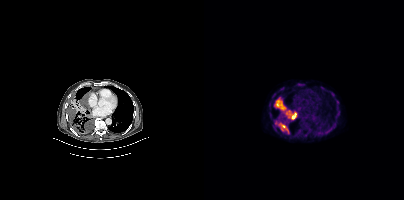
Technique: Paired axial CT (left) and PSMA PET (right), 18F tracer. slice 285 of 452. PET matrix 200×200, 4.1 mm in-plane voxel size.
Findings: Coordinates are pixels of the whole 404×200 image, on the PET (right) panel. (showing 3 of 4 foci) PSMA-avid tumor lesion bounding boxes (x0,y0,x1,y1): [274,97,285,110], [277,123,289,133], [285,109,296,119].